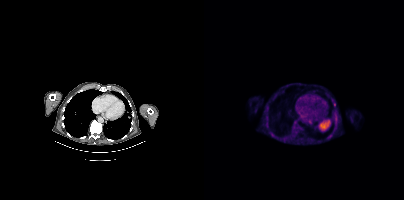
Technique: Paired axial CT (left) and PSMA PET (right), 18F-PSMA tracer. acquired on Siemens Biograph mCT Flow 20.
Findings: Coordinates are pixels of the whole 404×200 image, on the PET (right) panel. PSMA-avid tumor lesion bounding box (x1, y1, x2, y2): x1=333 y1=102 x2=335 y2=106.